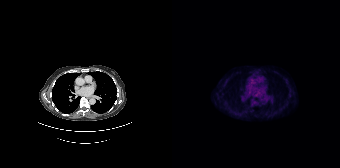
Paired axial CT (left) and PSMA PET (right), [18F]PSMA-1007 tracer. This slice has no annotated PSMA-avid lesion.